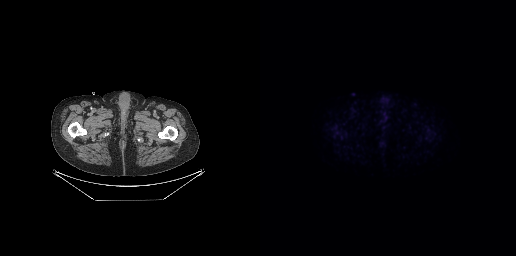
modality: PSMA PET/CT | tracer: 18F | view: axial | PET matrix: 256×256
No tumor lesions annotated on this slice.